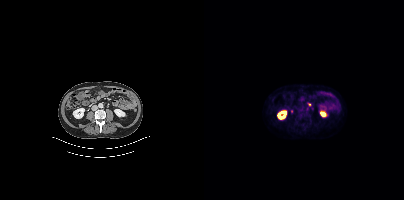
{"image_size":[404,200],"boxes_on":"pet_panel","coord_format":"x0,y0,x1,y1","lesion_bboxes":[],"small_foci_centers":[[309,104]],"modality":"PSMA PET/CT","view":"axial","tracer":"18F-PSMA"}